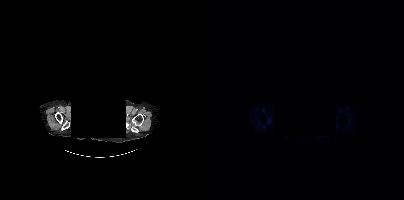
modality: PSMA PET/CT | tracer: 18F | view: axial | redaction: head region blacked out before release
No PSMA-avid tumor lesions on this slice.